Paired axial CT (left) and PSMA PET (right), 18F-PSMA tracer. Acquired on GE Discovery 690. PET matrix 256×256, 2.7 mm in-plane voxel size.
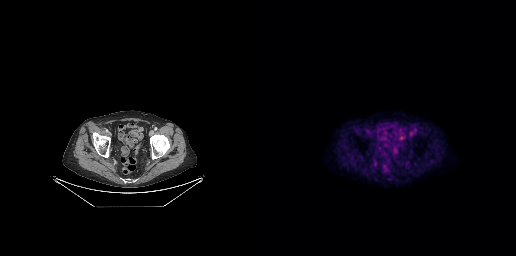
No tumor lesions annotated on this slice.